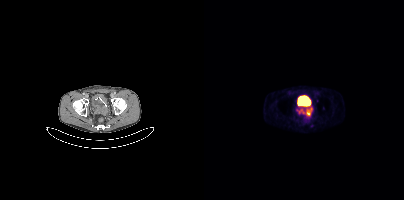
Coordinates are pixels of the whole 404×200 image, on the PET (right) panel. (showing 1 of 2 foci) PSMA-avid tumor lesion bounding box (x0,y0,x1,y1): [297,107,312,116].
modality: PSMA PET/CT | tracer: 68Ga | view: axial | PET matrix: 200×200